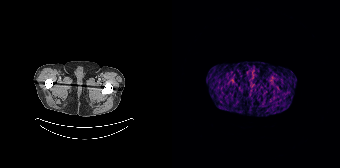
Left: CT. Right: PSMA PET, same axial level, 68Ga tracer. This slice has no annotated PSMA-avid lesion.